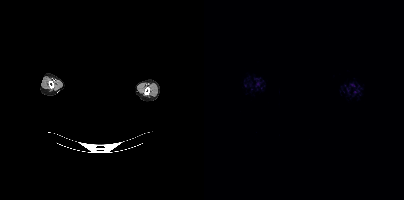
Facial anatomy redacted by setting a rectangular region of the head to black.
No tumor lesions annotated on this slice.